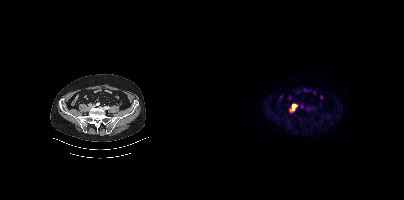
Findings: Coordinates are pixels of the whole 404×200 image, on the PET (right) panel. PSMA-avid tumor lesion bounding box (x1, y1, x2, y2): x1=290 y1=104 x2=295 y2=110.
Technique: Paired axial CT (left) and PSMA PET (right), [18F]PSMA-1007 tracer. PET matrix 200×200, 4.1 mm in-plane voxel size.